Paired axial CT (left) and PSMA PET (right), [18F]PSMA-1007 tracer. Slice position z = -1178 mm. PET matrix 200×200, 4.1 mm in-plane voxel size.
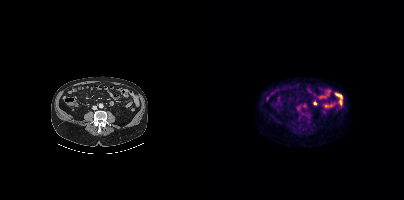
Negative for PSMA-avid disease on this slice.